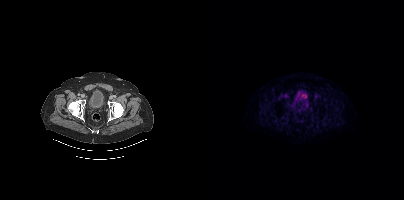
No PSMA-avid tumor lesions on this slice. Paired axial CT (left) and PSMA PET (right), [18F]PSMA-1007 tracer. Acquired on Siemens Biograph mCT Flow 20. Slice 87 of 435.